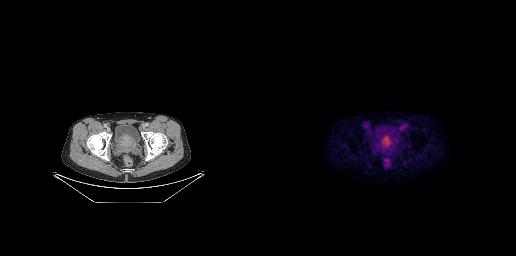
{"modality":"PSMA PET/CT","view":"axial","tracer":"[18F]PSMA-1007","image_size":[516,256],"boxes_on":"pet_panel","coord_format":"x0,y0,x1,y1","lesion_bboxes":[[376,133,395,152]]}